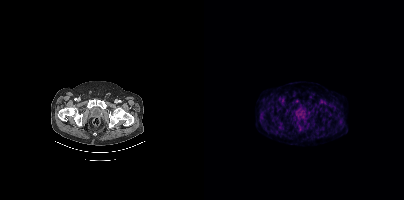
Coordinates are pixels of the whole 404×200 image, on the PET (right) panel. Small PSMA-avid focus (2 to 4 PET voxels across) near (center x, center y): (296, 100).